- Left: CT. Right: PSMA PET, same axial level, [18F]PSMA-1007 tracer
- acquired on GE Discovery 690
- slice position z = -327 mm
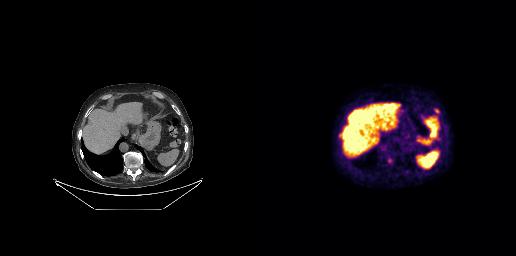
Findings: Coordinates are pixels of the whole 516×256 image, on the PET (right) panel. Small PSMA-avid focus (2 to 4 PET voxels across) near (center x, center y): (437, 111).